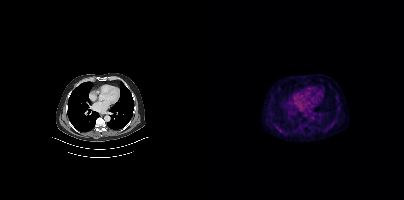
No PSMA-avid tumor lesions on this slice.